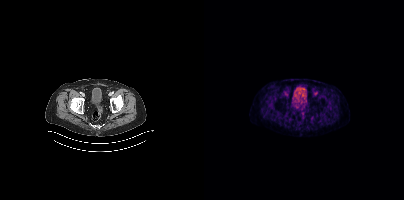
{"modality":"PSMA PET/CT","view":"axial","tracer":"18F-PSMA","image_size":[404,200],"boxes_on":"pet_panel","coord_format":"x0,y0,x1,y1","psma_avid_lesions":false}